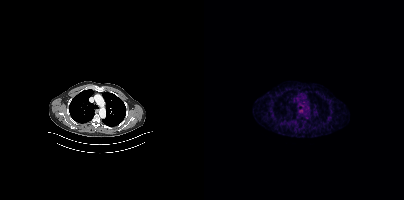
Negative for PSMA-avid disease on this slice.
modality: PSMA PET/CT | tracer: [68Ga]Ga-PSMA-11 | view: axial | PET matrix: 200×200